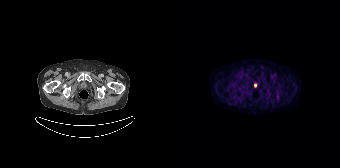
Findings: Negative for PSMA-avid disease on this slice.
Technique: Paired axial CT (left) and PSMA PET (right), 68Ga tracer.